Technique: Paired axial CT (left) and PSMA PET (right), [18F]PSMA-1007 tracer. acquired on Siemens Biograph mCT Flow 20.
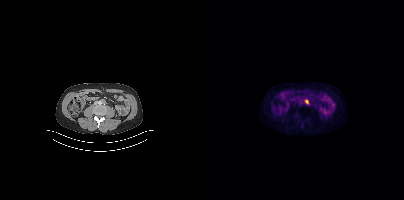
Findings: Coordinates are pixels of the whole 404×200 image, on the PET (right) panel. Small PSMA-avid focus (2 to 4 PET voxels across) near (center x, center y): (306, 101).